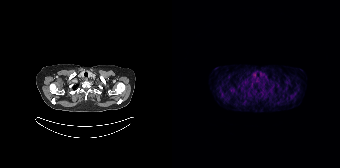
Left: CT. Right: PSMA PET, same axial level, 68Ga-PSMA tracer. Slice position z = -150 mm. PET matrix 168×168, 4.1 mm in-plane voxel size. This slice has no annotated PSMA-avid lesion.